Left: CT. Right: PSMA PET, same axial level, [18F]PSMA-1007 tracer. Slice position z = 282 mm. PET matrix 200×200, 4.1 mm in-plane voxel size. The face region was removed for patient privacy by blanking a rectangle over the head.
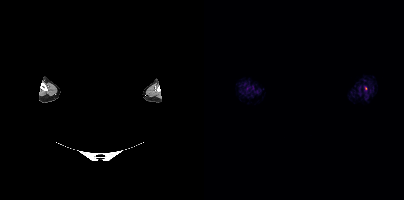
No PSMA-avid tumor lesions on this slice.